Paired axial CT (left) and PSMA PET (right), 18F tracer. Slice position z = -585 mm.
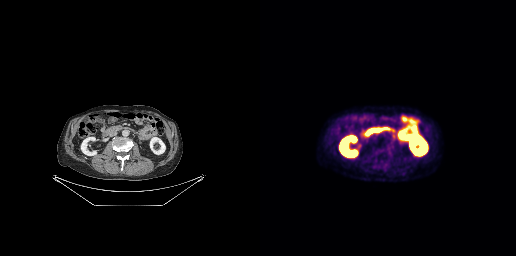
Coordinates are pixels of the whole 516×256 image, on the PET (right) panel. PSMA-avid tumor lesion bounding boxes:
| # | x0 | y0 | x1 | y1 |
|---|---|---|---|---|
| 1 | 390 | 132 | 395 | 138 |
Small PSMA-avid focus (2 to 4 PET voxels across) near (center x, center y): (388, 147).